modality: PSMA PET/CT | tracer: 18F-PSMA | view: axial
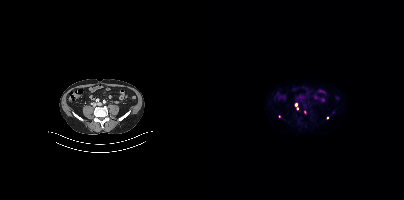
Coordinates are pixels of the whole 404×200 image, on the PET (right) panel. (showing 1 of 5 foci) Small PSMA-avid focus (2 to 4 PET voxels across) near (center x, center y): (295, 104).